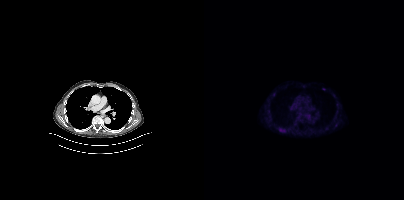
modality: PSMA PET/CT | tracer: 18F-PSMA | view: axial
Coordinates are pixels of the whole 404×200 image, on the PET (right) panel. (showing 1 of 2 foci) Small PSMA-avid focus (2 to 4 PET voxels across) near (center x, center y): (280, 129).